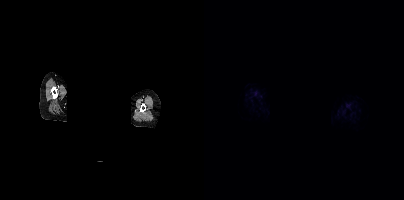
{"image_size":[404,200],"boxes_on":"pet_panel","coord_format":"x0,y0,x1,y1","psma_avid_lesions":false,"modality":"PSMA PET/CT","view":"axial","tracer":"68Ga-PSMA","redaction":"privacy mask over head"}